Technique: Left: CT. Right: PSMA PET, same axial level, [18F]PSMA-1007 tracer. slice position z = -656 mm.
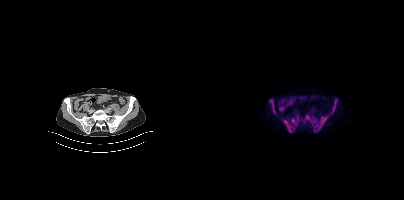
Findings: Coordinates are pixels of the whole 404×200 image, on the PET (right) panel. (showing 3 of 7 foci) PSMA-avid tumor lesion bounding boxes (x0,y0,x1,y1): [283,120,292,132]; [322,117,326,123]; [273,109,274,113].